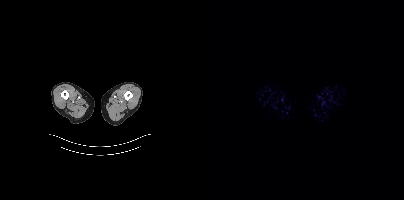
Paired axial CT (left) and PSMA PET (right), [18F]PSMA-1007 tracer. Slice position z = -1078 mm. PET matrix 200×200, 4.1 mm in-plane voxel size. No PSMA-avid tumor lesions on this slice.